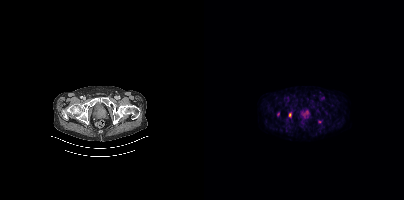
Technique: Left: CT. Right: PSMA PET, same axial level, 18F tracer. slice position z = -1550 mm. PET matrix 200×200, 4.1 mm in-plane voxel size.
Findings: Coordinates are pixels of the whole 404×200 image, on the PET (right) panel. (showing 2 of 3 foci) PSMA-avid tumor lesion bounding box (x0, y0)-(x1, y1): (289, 113)-(291, 117). Small PSMA-avid focus (2 to 4 PET voxels across) near (center x, center y): (319, 121).